Two-panel axial: CT | PSMA PET, 18F-PSMA tracer. Slice position z = -1633 mm.
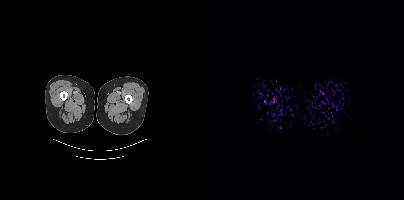
No PSMA-avid tumor lesions on this slice.